Technique: Paired axial CT (left) and PSMA PET (right), [18F]PSMA-1007 tracer. acquired on Siemens Biograph mCT Flow 20. PET matrix 200×200, 4.1 mm in-plane voxel size.
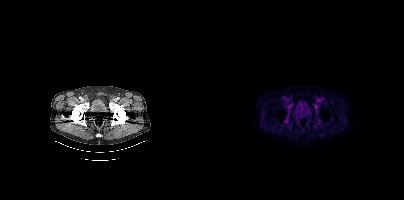
Findings: Negative for PSMA-avid disease on this slice.